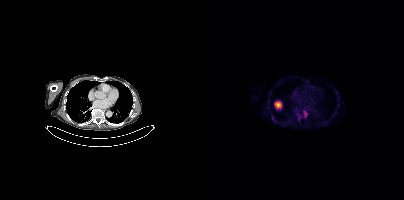
{"modality":"PSMA PET/CT","view":"axial","tracer":"18F","image_size":[404,200],"boxes_on":"pet_panel","coord_format":"x0,y0,x1,y1","lesion_bboxes":[[304,111,306,115]],"small_foci_centers":[[272,118]]}